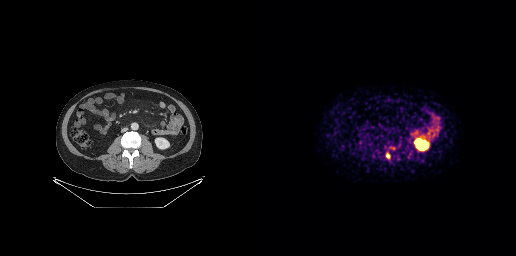
{"modality":"PSMA PET/CT","view":"axial","tracer":"68Ga","image_size":[516,256],"boxes_on":"pet_panel","coord_format":"x0,y0,x1,y1","lesion_bboxes":[],"small_foci_centers":[[388,156]]}